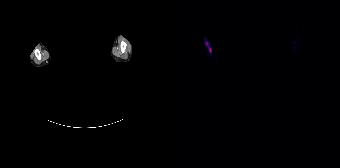
- face de-identified by blanking a block of the head
- Paired axial CT (left) and PSMA PET (right), [18F]PSMA-1007 tracer
- PET matrix 168×168, 4.1 mm in-plane voxel size
Findings: Coordinates are pixels of the whole 340×168 image, on the PET (right) panel. Small PSMA-avid foci (2 to 4 PET voxels across) near (center x, center y): (210, 49) / (206, 43).